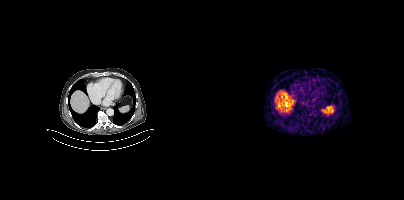
{"modality":"PSMA PET/CT","view":"axial","tracer":"68Ga","image_size":[404,200],"boxes_on":"pet_panel","coord_format":"x0,y0,x1,y1","psma_avid_lesions":false}